Two-panel axial: CT | PSMA PET, [18F]PSMA-1007 tracer. A rectangle over the head was blacked out to remove identifiable facial features.
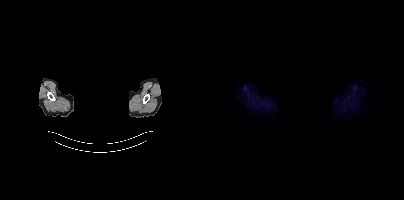
This slice has no annotated PSMA-avid lesion.